- Left: CT. Right: PSMA PET, same axial level, 18F tracer
- acquired on Siemens Biograph mCT Flow 20
- slice 327 of 508
- PET matrix 200×200, 4.1 mm in-plane voxel size
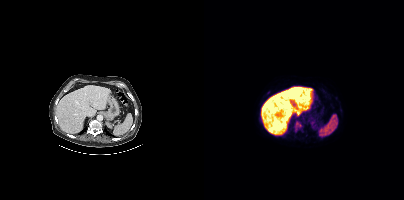
Findings: Coordinates are pixels of the whole 404×200 image, on the PET (right) panel. PSMA-avid tumor lesion bounding box (x0, y0)-(x1, y1): (295, 121)-(301, 131). Small PSMA-avid focus (2 to 4 PET voxels across) near (center x, center y): (268, 92).